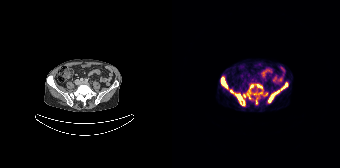
Coordinates are pixels of the whole 340×168 image, on the PET (right) panel. (showing 12 of 14 foci) PSMA-avid tumor lesion bounding boxes (x0, y0)-(x1, y1): (235, 94)-(244, 105) / (269, 90)-(279, 102) / (221, 80)-(227, 88) / (256, 84)-(262, 88) / (250, 84)-(253, 88) / (281, 86)-(285, 89). Small PSMA-avid foci (2 to 4 PET voxels across) near (center x, center y): (245, 95) / (231, 91) / (256, 101) / (286, 84) / (223, 77) / (264, 93).
modality: PSMA PET/CT | tracer: 68Ga | view: axial | PET matrix: 168×168